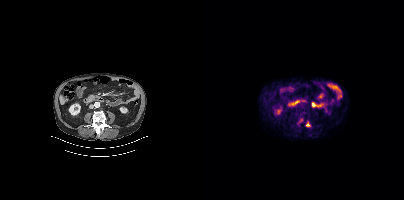
{"modality":"PSMA PET/CT","view":"axial","tracer":"[18F]PSMA-1007","image_size":[404,200],"boxes_on":"pet_panel","coord_format":"x0,y0,x1,y1","lesion_bboxes":[[306,122,309,126]]}